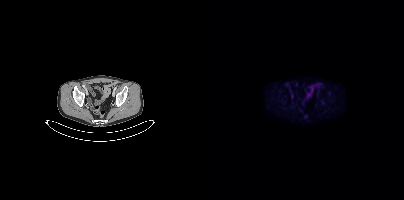
This slice has no annotated PSMA-avid lesion. Paired axial CT (left) and PSMA PET (right), 18F tracer. Acquired on Siemens Biograph mCT Flow 20. PET matrix 200×200, 4.1 mm in-plane voxel size.